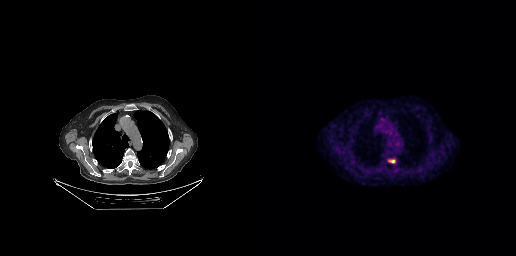
Coordinates are pixels of the whole 516×256 image, on the PET (right) panel. PSMA-avid tumor lesion bounding boxes:
| # | x0 | y0 | x1 | y1 |
|---|---|---|---|---|
| 1 | 389 | 159 | 395 | 163 |
Two-panel axial: CT | PSMA PET, 18F tracer.